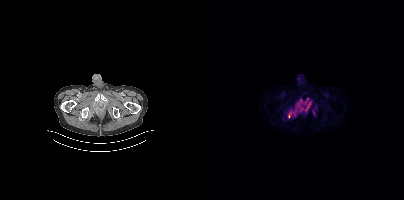
Left: CT. Right: PSMA PET, same axial level, 18F-PSMA tracer. Acquired on Siemens Biograph mCT Flow 20. Slice position z = -78 mm. Coordinates are pixels of the whole 404×200 image, on the PET (right) panel. PSMA-avid tumor lesion bounding boxes (x0, y0)-(x1, y1): (287, 98)-(311, 117) / (313, 110)-(314, 114).